Technique: Paired axial CT (left) and PSMA PET (right), 18F-PSMA tracer. acquired on Siemens Biograph mCT Flow 20. PET matrix 200×200, 4.1 mm in-plane voxel size.
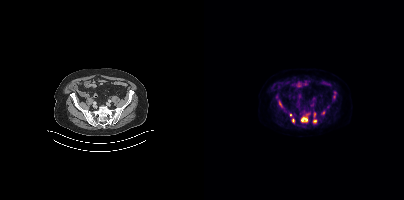
Findings: Coordinates are pixels of the whole 404×200 image, on the PET (right) panel. (showing 8 of 9 foci) PSMA-avid tumor lesion bounding boxes (x0,y0,x1,y1): [301,116,307,122], [333,91,336,98], [313,112,316,117], [279,101,282,106]. Small PSMA-avid foci (2 to 4 PET voxels across) near (center x, center y): (314, 120), (293, 120), (323, 113), (290, 114).